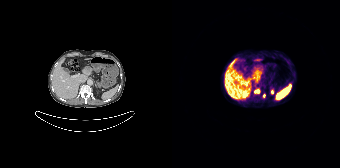
Coordinates are pixels of the whole 340×168 image, on the PET (right) panel. Small PSMA-avid foci (2 to 4 PET voxels across) near (center x, center y): (256, 91) / (264, 95). Left: CT. Right: PSMA PET, same axial level, 68Ga tracer. PET matrix 168×168, 4.1 mm in-plane voxel size.